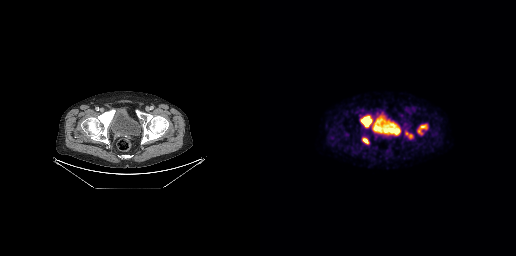
Coordinates are pixels of the whole 516×256 image, on the PET (right) panel. PSMA-avid tumor lesion bounding boxes (x0, y0)-(x1, y1): (417, 123)-(428, 135) | (360, 115)-(372, 127) | (406, 132)-(413, 139) | (362, 138)-(368, 143). Small PSMA-avid focus (2 to 4 PET voxels across) near (center x, center y): (405, 124).
modality: PSMA PET/CT | tracer: 18F | view: axial | PET matrix: 256×256